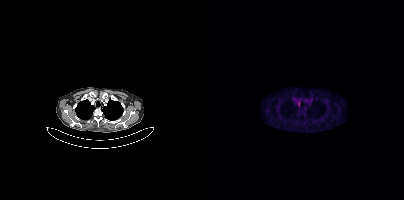
{"modality":"PSMA PET/CT","view":"axial","tracer":"18F","image_size":[404,200],"boxes_on":"pet_panel","coord_format":"x0,y0,x1,y1","lesion_bboxes":[[298,102,299,106]]}